Technique: Left: CT. Right: PSMA PET, same axial level, [18F]PSMA-1007 tracer. slice 70 of 263.
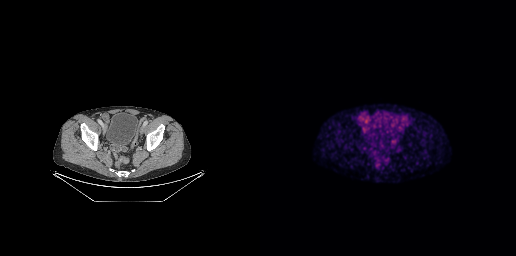
Findings: This slice has no annotated PSMA-avid lesion.